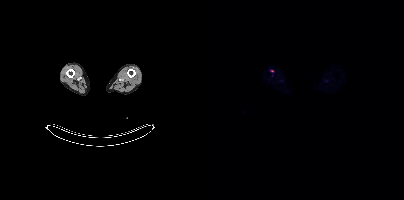
{"image_size":[404,200],"boxes_on":"pet_panel","coord_format":"x0,y0,x1,y1","lesion_bboxes":[],"small_foci_centers":[[272,70]],"modality":"PSMA PET/CT","view":"axial","tracer":"18F"}